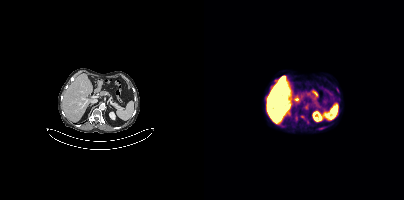
Coordinates are pixels of the whole 404×200 image, on the PET (right) panel. Small PSMA-avid foci (2 to 4 PET voxels across) near (center x, center y): (302, 117); (296, 118).